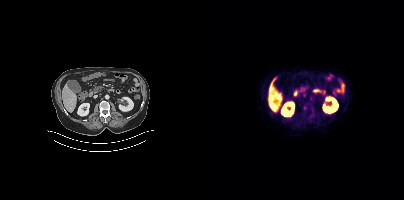
{"image_size":[404,200],"boxes_on":"pet_panel","coord_format":"x0,y0,x1,y1","lesion_bboxes":[[303,106,306,110]],"small_foci_centers":[[304,94]],"modality":"PSMA PET/CT","view":"axial","tracer":"[18F]PSMA-1007"}